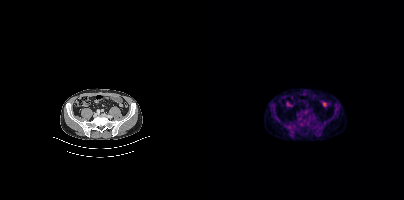
No tumor lesions annotated on this slice. Two-panel axial: CT | PSMA PET, 18F-PSMA tracer. Acquired on Siemens Biograph mCT Flow 20. Slice 122 of 448.